Technique: Two-panel axial: CT | PSMA PET, 18F-PSMA tracer. acquired on Siemens Biograph mCT Flow 20. slice position z = 236 mm. PET matrix 200×200, 4.1 mm in-plane voxel size.
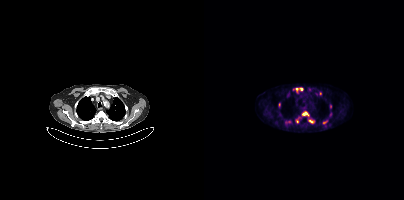
Findings: Coordinates are pixels of the whole 404×200 image, on the PET (right) panel. (showing 8 of 9 foci) PSMA-avid tumor lesion bounding boxes (x0,y0,x1,y1): [302,111,309,116], [296,88,303,91], [309,120,314,123], [323,120,327,124]. Small PSMA-avid foci (2 to 4 PET voxels across) near (center x, center y): (287, 122), (279, 104), (297, 121), (320, 93).